Technique: Paired axial CT (left) and PSMA PET (right), 18F-PSMA tracer. acquired on Siemens Biograph mCT Flow 20.
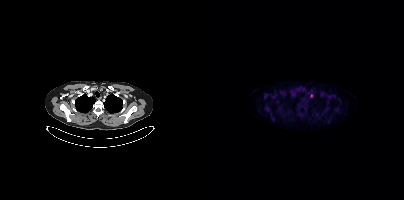
Findings: Coordinates are pixels of the whole 404×200 image, on the PET (right) panel. Small PSMA-avid focus (2 to 4 PET voxels across) near (center x, center y): (311, 95).